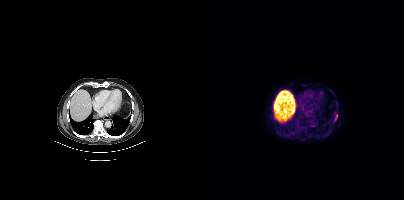
Technique: Two-panel axial: CT | PSMA PET, [18F]PSMA-1007 tracer. slice position z = -1169 mm. PET matrix 200×200, 4.1 mm in-plane voxel size.
Findings: Coordinates are pixels of the whole 404×200 image, on the PET (right) panel. PSMA-avid tumor lesion bounding box (x0,y0,x1,y1): [334,115,337,121].